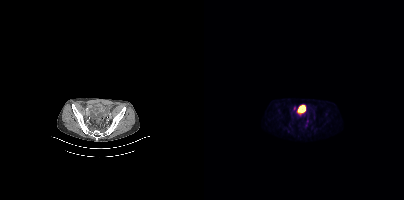
Coordinates are pixels of the whole 404×200 image, on the PET (right) panel. PSMA-avid tumor lesion bounding box (x1, y1, x2, y2): x1=297 y1=105 x2=305 y2=114. Small PSMA-avid focus (2 to 4 PET voxels across) near (center x, center y): (294, 108).